Left: CT. Right: PSMA PET, same axial level, [18F]PSMA-1007 tracer. Slice position z = -257 mm. PET matrix 200×200, 4.1 mm in-plane voxel size.
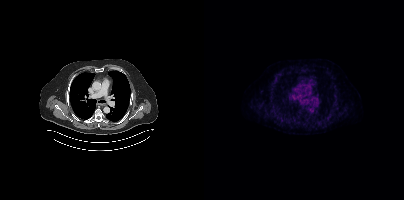
Coordinates are pixels of the whole 404×200 image, on the PET (right) panel. PSMA-avid tumor lesion bounding box (x0,y0,x1,y1): [330,110,334,113].